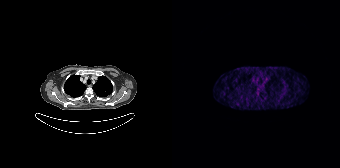
No tumor lesions annotated on this slice. Left: CT. Right: PSMA PET, same axial level, [68Ga]Ga-PSMA-11 tracer. PET matrix 168×168, 4.1 mm in-plane voxel size.